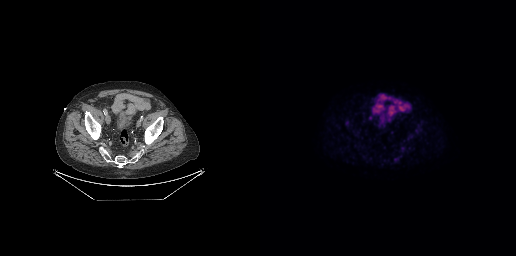
- Left: CT. Right: PSMA PET, same axial level, 18F-PSMA tracer
- slice 94 of 299
- PET matrix 256×256, 2.7 mm in-plane voxel size
Findings: Negative for PSMA-avid disease on this slice.